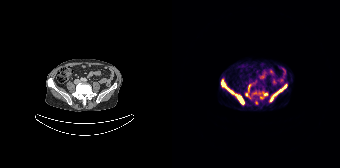
modality: PSMA PET/CT | tracer: 68Ga | view: axial
Coordinates are pixels of the whole 340×168 image, on the PET (right) panel. (showing 8 of 9 foci) PSMA-avid tumor lesion bounding boxes (x0, y0)-(x1, y1): (221, 80)-(233, 93); (235, 94)-(244, 104); (274, 85)-(286, 95); (263, 92)-(267, 96); (245, 92)-(248, 96); (248, 85)-(250, 89). Small PSMA-avid foci (2 to 4 PET voxels across) near (center x, center y): (271, 98); (261, 97).